modality: PSMA PET/CT | tracer: [18F]PSMA-1007 | view: axial | de-identification: facial region redacted
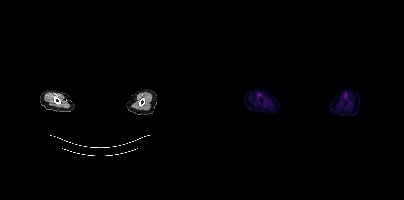
No PSMA-avid tumor lesions on this slice.